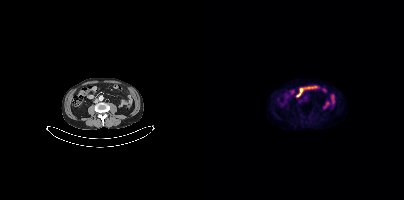
modality: PSMA PET/CT | tracer: 18F-PSMA | view: axial
No tumor lesions annotated on this slice.